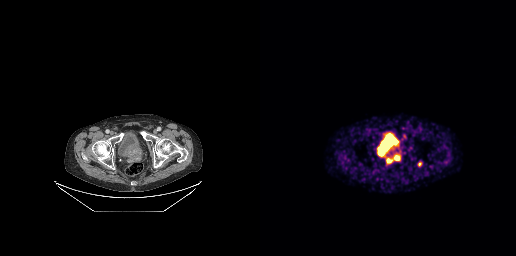
Technique: Paired axial CT (left) and PSMA PET (right), [68Ga]Ga-PSMA-11 tracer.
Findings: Coordinates are pixels of the whole 516×256 image, on the PET (right) panel. (showing 4 of 5 foci) PSMA-avid tumor lesion bounding boxes (x1, y1, x2, y2): x1=386 y1=153 x2=400 y2=163 / x1=403 y1=134 x2=406 y2=138 / x1=391 y1=146 x2=396 y2=149. Small PSMA-avid focus (2 to 4 PET voxels across) near (center x, center y): (419, 163).